Left: CT. Right: PSMA PET, same axial level, [18F]PSMA-1007 tracer. PET matrix 200×200, 4.1 mm in-plane voxel size.
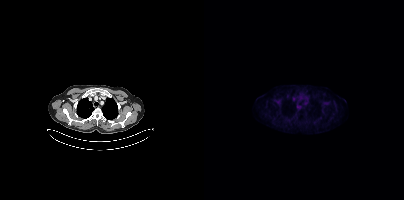
No PSMA-avid tumor lesions on this slice.